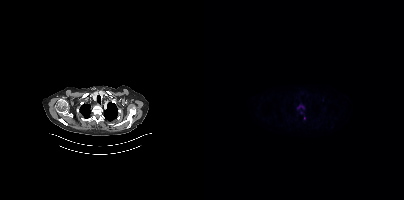
Findings: Coordinates are pixels of the whole 404×200 image, on the PET (right) panel. Small PSMA-avid focus (2 to 4 PET voxels across) near (center x, center y): (304, 118).
Technique: Left: CT. Right: PSMA PET, same axial level, 18F-PSMA tracer. slice position z = -484 mm.